Paired axial CT (left) and PSMA PET (right), 18F-PSMA tracer. Acquired on Siemens Biograph mCT Flow 20. PET matrix 200×200, 4.1 mm in-plane voxel size.
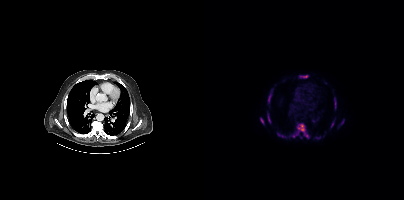
Coordinates are pixels of the whole 404×200 image, on the PET (right) panel. PSMA-avid tumor lesion bounding boxes (partial; 2 more foci not listed):
| # | x0 | y0 | x1 | y1 |
|---|---|---|---|---|
| 1 | 289 | 123 | 308 | 138 |
| 2 | 268 | 93 | 271 | 103 |
| 3 | 334 | 97 | 336 | 109 |
| 4 | 277 | 132 | 286 | 137 |
| 5 | 300 | 75 | 308 | 77 |
| 6 | 341 | 120 | 344 | 124 |
| 7 | 331 | 122 | 333 | 127 |
Small PSMA-avid foci (2 to 4 PET voxels across) near (center x, center y): (318, 137); (267, 114).